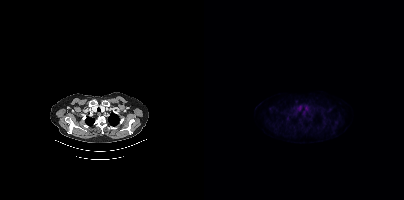
This slice has no annotated PSMA-avid lesion.